modality: PSMA PET/CT | tracer: [18F]PSMA-1007 | view: axial
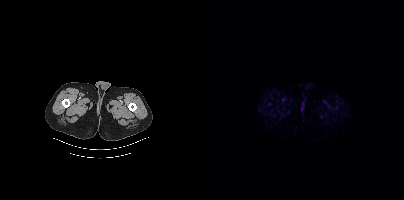
No PSMA-avid tumor lesions on this slice.